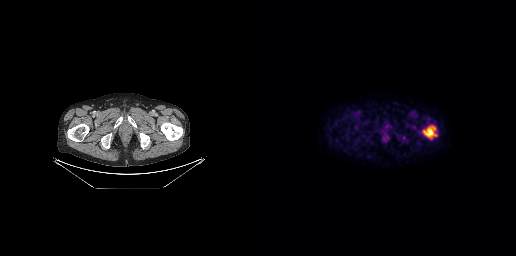
Paired axial CT (left) and PSMA PET (right), [18F]PSMA-1007 tracer. Slice 57 of 263.
Coordinates are pixels of the whole 516×256 image, on the PET (right) panel. PSMA-avid tumor lesion bounding boxes:
| # | x0 | y0 | x1 | y1 |
|---|---|---|---|---|
| 1 | 423 | 126 | 436 | 138 |